The head region is masked for de-identification. Paired axial CT (left) and PSMA PET (right), 18F tracer. Acquired on Siemens Biograph mCT Flow 20. PET matrix 200×200, 4.1 mm in-plane voxel size.
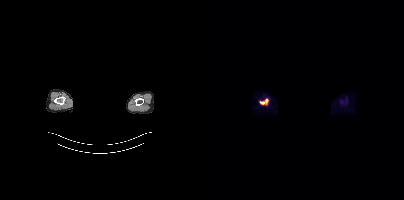
Coordinates are pixels of the whole 404×200 image, on the PET (right) panel. PSMA-avid tumor lesion bounding boxes:
| # | x0 | y0 | x1 | y1 |
|---|---|---|---|---|
| 1 | 259 | 98 | 268 | 104 |